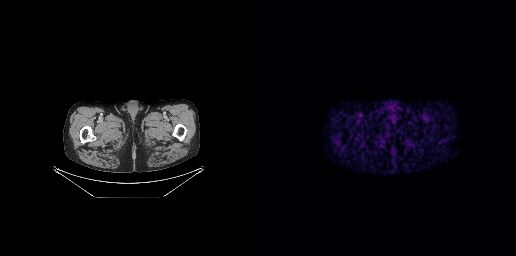
Paired axial CT (left) and PSMA PET (right), 68Ga-PSMA tracer. Slice position z = -903 mm. No PSMA-avid tumor lesions on this slice.